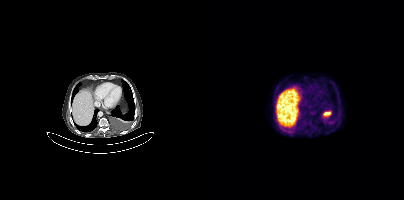
This slice has no annotated PSMA-avid lesion.